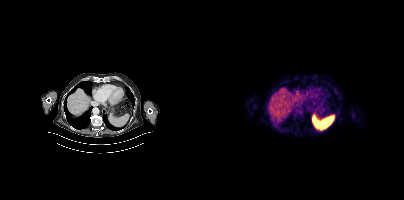
Technique: Left: CT. Right: PSMA PET, same axial level, 18F-PSMA tracer. acquired on Siemens Biograph mCT Flow 20.
Findings: No tumor lesions annotated on this slice.